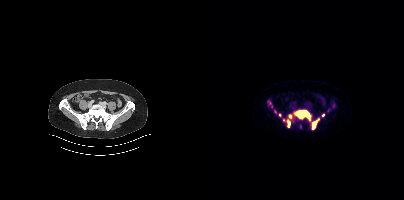
{"image_size":[404,200],"boxes_on":"pet_panel","coord_format":"x0,y0,x1,y1","lesion_bboxes":[[294,110,310,120],[312,118,319,129],[287,119,290,127],[289,114,291,118]],"small_foci_centers":[[323,114],[279,115],[283,119]],"modality":"PSMA PET/CT","view":"axial","tracer":"18F"}